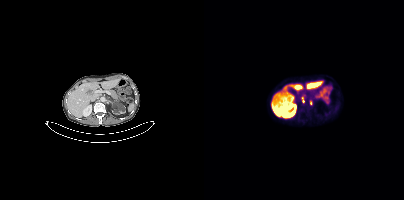
Paired axial CT (left) and PSMA PET (right), 18F-PSMA tracer. Slice position z = -226 mm. Coordinates are pixels of the whole 404×200 image, on the PET (right) panel. (showing 1 of 2 foci) PSMA-avid tumor lesion bounding box (x1, y1, x2, y2): x1=302 y1=97 x2=303 y2=102.